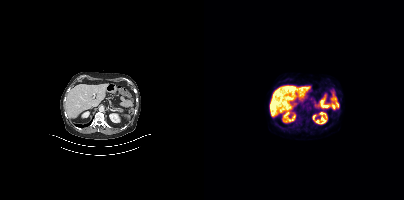
Technique: Two-panel axial: CT | PSMA PET, 18F-PSMA tracer. acquired on Siemens Biograph mCT Flow 20. slice 184 of 354.
Findings: Negative for PSMA-avid disease on this slice.